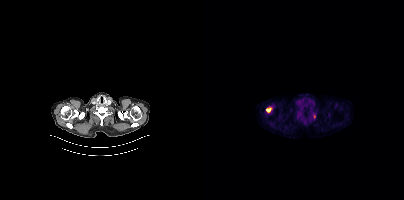
Two-panel axial: CT | PSMA PET, [18F]PSMA-1007 tracer. Acquired on Siemens Biograph mCT Flow 20. Slice position z = -404 mm.
Coordinates are pixels of the whole 404×200 image, on the PET (right) panel. PSMA-avid tumor lesion bounding boxes (partial; 1 more focus not listed):
| # | x0 | y0 | x1 | y1 |
|---|---|---|---|---|
| 1 | 266 | 108 | 271 | 112 |